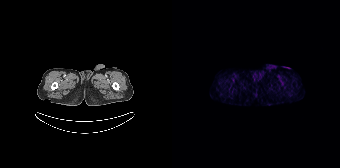
- Paired axial CT (left) and PSMA PET (right), 68Ga-PSMA tracer
- acquired on Siemens Biograph 64-4R TruePoint
- slice 25 of 195
- PET matrix 168×168, 4.1 mm in-plane voxel size
Findings: No PSMA-avid tumor lesions on this slice.